Technique: Two-panel axial: CT | PSMA PET, [68Ga]Ga-PSMA-11 tracer. acquired on Siemens Biograph 64-4R TruePoint. PET matrix 168×168, 4.1 mm in-plane voxel size.
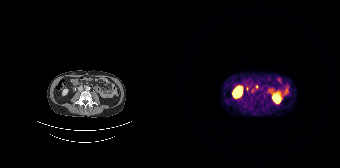
Findings: Coordinates are pixels of the whole 340×168 image, on the PET (right) panel. (showing 1 of 2 foci) Small PSMA-avid focus (2 to 4 PET voxels across) near (center x, center y): (247, 88).